Two-panel axial: CT | PSMA PET, 18F-PSMA tracer.
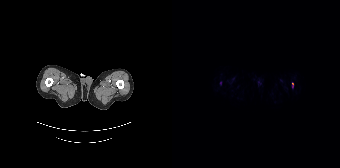
Coordinates are pixels of the whole 340×168 image, on the PET (right) panel. Small PSMA-avid focus (2 to 4 PET voxels across) near (center x, center y): (292, 83).